Technique: Paired axial CT (left) and PSMA PET (right), 18F-PSMA tracer. acquired on Siemens Biograph mCT Flow 20. slice position z = -583 mm.
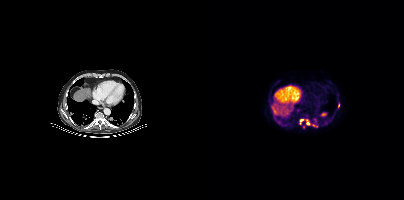
Findings: Coordinates are pixels of the whole 404×200 image, on the PET (right) panel. (showing 6 of 7 foci) PSMA-avid tumor lesion bounding boxes (x0,y0,x1,y1): [306,119,310,124]; [313,124,317,126]. Small PSMA-avid foci (2 to 4 PET voxels across) near (center x, center y): (301, 120); (338, 106); (279, 121); (303, 126).